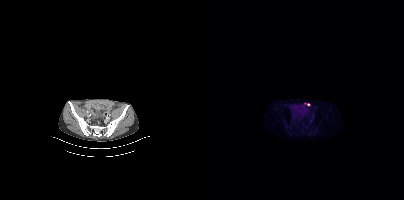
Coordinates are pixels of the whole 404×200 image, on the PET (right) panel. (showing 1 of 2 foci) Small PSMA-avid focus (2 to 4 PET voxels across) near (center x, center y): (308, 104).
modality: PSMA PET/CT | tracer: 18F-PSMA | view: axial